Technique: Left: CT. Right: PSMA PET, same axial level, [18F]PSMA-1007 tracer.
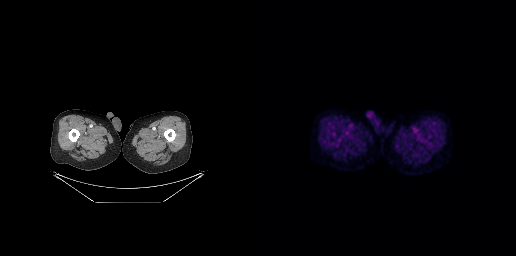
Findings: No tumor lesions annotated on this slice.